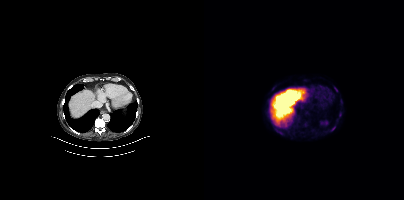
Coordinates are pixels of the whole 404×200 image, on the PET (right) panel. PSMA-avid tumor lesion bounding box (x0,y0,x1,y1): [331,126,335,130]. Small PSMA-avid focus (2 to 4 PET voxels across) near (center x, center y): (340, 114). Left: CT. Right: PSMA PET, same axial level, 18F tracer.